Left: CT. Right: PSMA PET, same axial level, 18F tracer. Acquired on Siemens Biograph mCT Flow 20. Slice position z = -1020 mm.
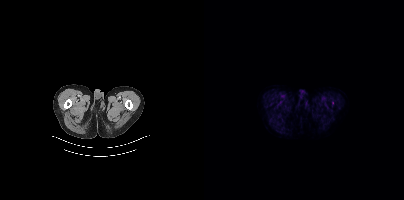
This slice has no annotated PSMA-avid lesion.